Technique: Paired axial CT (left) and PSMA PET (right), 18F tracer. acquired on Siemens Biograph mCT Flow 20. slice position z = 192 mm.
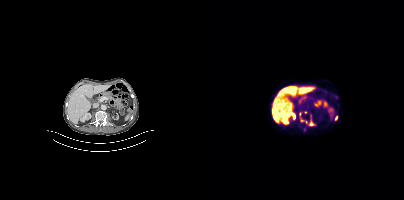
Findings: Coordinates are pixels of the whole 404×200 image, on the PET (right) panel. PSMA-avid tumor lesion bounding box (x0,y0,x1,y1): [299,112,315,126]. Small PSMA-avid foci (2 to 4 PET voxels across) near (center x, center y): (305, 112); (336, 117); (304, 129).